modality: PSMA PET/CT | tracer: 68Ga-PSMA | view: axial
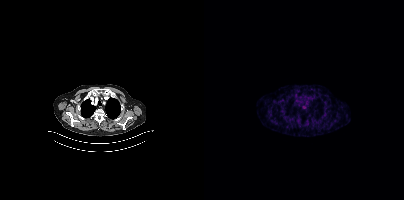
No PSMA-avid tumor lesions on this slice.